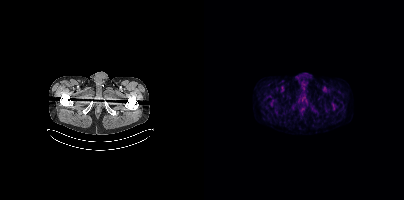
Negative for PSMA-avid disease on this slice.